modality: PSMA PET/CT | tracer: 18F | view: axial
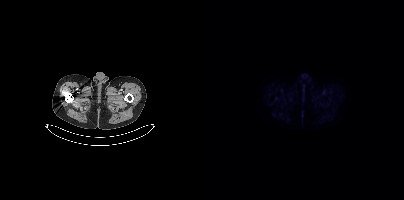
No PSMA-avid tumor lesions on this slice.